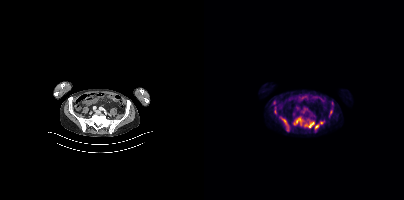
Coordinates are pixels of the whole 404×200 image, on the PET (right) panel. (showing 6 of 8 foci) PSMA-avid tumor lesion bounding boxes (x1, y1, x2, y2): x1=304 y1=120 x2=314 y2=127; x1=283 y1=120 x2=289 y2=131; x1=294 y1=119 x2=304 y2=125. Small PSMA-avid foci (2 to 4 PET voxels across) near (center x, center y): (321, 123); (316, 127); (330, 112).